modality: PSMA PET/CT | tracer: 18F | view: axial
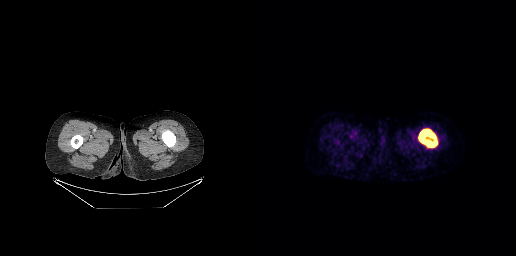
Coordinates are pixels of the whole 516×256 image, on the PET (right) panel. PSMA-avid tumor lesion bounding box (x0,y0,x1,y1): [418,128,437,147].